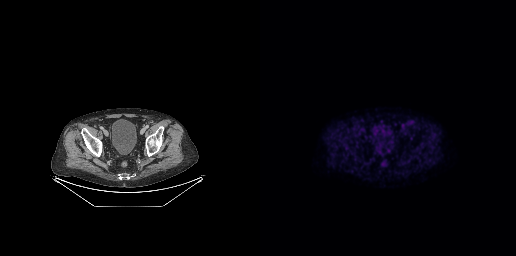
- Paired axial CT (left) and PSMA PET (right), 18F-PSMA tracer
- acquired on GE Discovery 690
- slice 65 of 263
- PET matrix 256×256, 2.7 mm in-plane voxel size
Findings: This slice has no annotated PSMA-avid lesion.